Paired axial CT (left) and PSMA PET (right), 18F tracer. Slice 217 of 417.
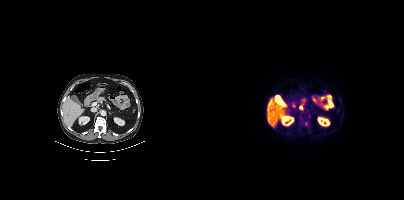
Coordinates are pixels of the whole 404×200 image, on the PET (right) panel. Small PSMA-avid focus (2 to 4 PET voxels across) near (center x, center y): (301, 107).